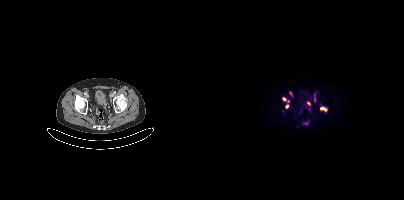
{"image_size":[404,200],"boxes_on":"pet_panel","coord_format":"x0,y0,x1,y1","lesion_bboxes":[[321,108,326,110],[314,94,315,101]],"small_foci_centers":[[284,98],[287,106],[309,103],[290,93],[288,100]],"modality":"PSMA PET/CT","view":"axial","tracer":"[18F]PSMA-1007"}